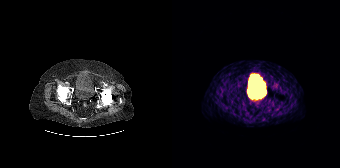
{"modality":"PSMA PET/CT","view":"axial","tracer":"68Ga-PSMA","image_size":[340,168],"boxes_on":"pet_panel","coord_format":"x0,y0,x1,y1","psma_avid_lesions":false}